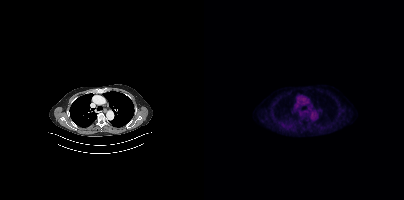
No PSMA-avid tumor lesions on this slice. Left: CT. Right: PSMA PET, same axial level, 18F tracer. Acquired on Siemens Biograph mCT Flow 20. Slice position z = -997 mm.